Paired axial CT (left) and PSMA PET (right), [18F]PSMA-1007 tracer. Slice position z = -816 mm. PET matrix 200×200, 4.1 mm in-plane voxel size. De-identified by setting a box covering the face to black before release.
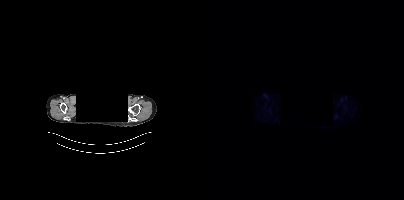
This slice has no annotated PSMA-avid lesion.